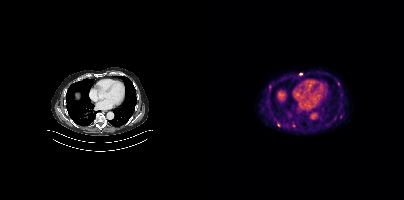
Paired axial CT (left) and PSMA PET (right), 18F tracer. Coordinates are pixels of the whole 404×200 image, on the PET (right) panel. Small PSMA-avid foci (2 to 4 PET voxels across) near (center x, center y): (278, 124); (301, 73); (338, 84); (293, 125).